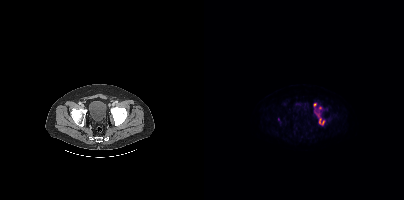
{"modality":"PSMA PET/CT","view":"axial","tracer":"18F","image_size":[404,200],"boxes_on":"pet_panel","coord_format":"x0,y0,x1,y1","lesion_bboxes":[[315,107,324,125]],"small_foci_centers":[[314,104]]}